Two-panel axial: CT | PSMA PET, 18F tracer. Slice position z = -1180 mm.
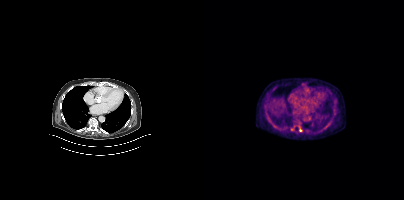
Coordinates are pixels of the whole 404×200 image, on the PET (right) panel. PSMA-avid tumor lesion bounding box (x0, y0)-(x1, y1): (299, 126)-(302, 131).